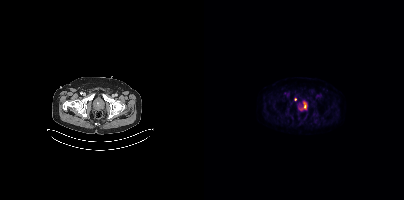
Coordinates are pixels of the whole 404×200 image, on the PET (right) panel. Small PSMA-avid focus (2 to 4 PET voxels across) near (center x, center y): (295, 99).